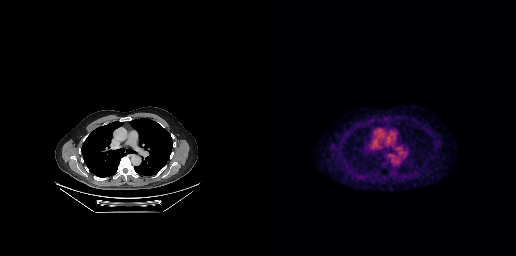
Technique: Paired axial CT (left) and PSMA PET (right), 18F tracer. slice position z = -227 mm. PET matrix 256×256, 2.7 mm in-plane voxel size.
Findings: No tumor lesions annotated on this slice.